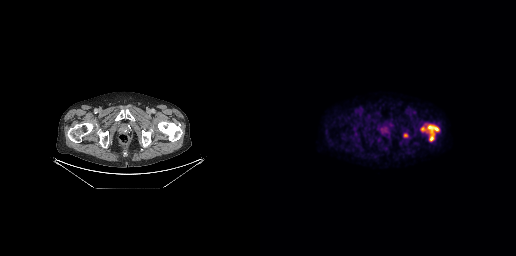
modality: PSMA PET/CT | tracer: 18F-PSMA | view: axial
Coordinates are pixels of the whole 516×256 image, on the PET (right) panel. PSMA-avid tumor lesion bounding box (x0,y0,x1,y1): [421,124,439,141]. Small PSMA-avid focus (2 to 4 PET voxels across) near (center x, center y): (406, 135).